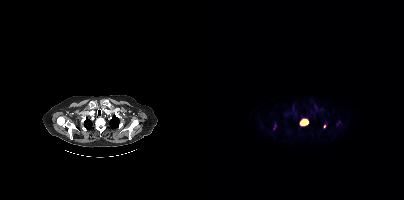
Coordinates are pixels of the whole 404×200 image, on the PET (right) panel. PSMA-avid tumor lesion bounding box (x0,y0,x1,y1): [300,117,309,125]. Small PSMA-avid focus (2 to 4 PET voxels across) near (center x, center y): (324, 126). Left: CT. Right: PSMA PET, same axial level, 18F-PSMA tracer. Acquired on Siemens Biograph mCT Flow 20. Slice 327 of 389. PET matrix 200×200, 4.1 mm in-plane voxel size.